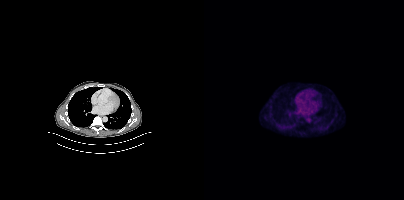
{"image_size":[404,200],"boxes_on":"pet_panel","coord_format":"x0,y0,x1,y1","psma_avid_lesions":false,"modality":"PSMA PET/CT","view":"axial","tracer":"18F"}